- Paired axial CT (left) and PSMA PET (right), [18F]PSMA-1007 tracer
- slice 239 of 401
- PET matrix 200×200, 4.1 mm in-plane voxel size
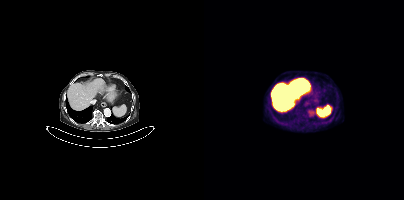
Findings: Negative for PSMA-avid disease on this slice.